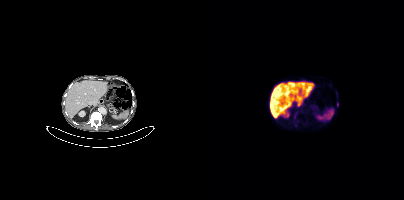
Paired axial CT (left) and PSMA PET (right), [18F]PSMA-1007 tracer. Acquired on Siemens Biograph mCT Flow 20. Slice position z = -726 mm. PET matrix 200×200, 4.1 mm in-plane voxel size. Coordinates are pixels of the whole 404×200 image, on the PET (right) panel. Small PSMA-avid focus (2 to 4 PET voxels across) near (center x, center y): (337, 104).